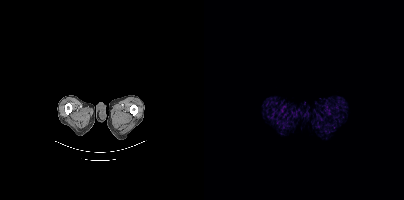
This slice has no annotated PSMA-avid lesion. Two-panel axial: CT | PSMA PET, [18F]PSMA-1007 tracer. Slice position z = -1548 mm.